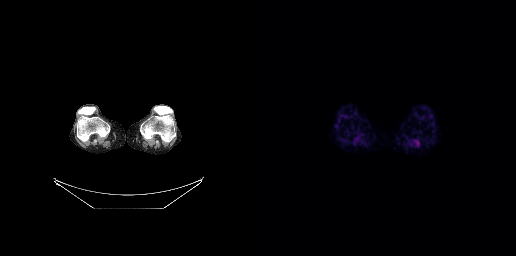
No tumor lesions annotated on this slice. Paired axial CT (left) and PSMA PET (right), 18F tracer. Slice position z = -1366 mm.